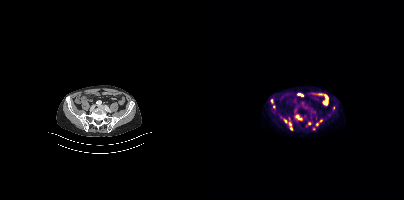
{"modality":"PSMA PET/CT","view":"axial","tracer":"[18F]PSMA-1007","image_size":[404,200],"boxes_on":"pet_panel","coord_format":"x0,y0,x1,y1","partial":true,"lesion_bboxes":[[297,115,302,119],[327,101,328,105]],"small_foci_centers":[[290,128],[290,124],[271,101],[333,108],[285,121],[309,123],[317,124],[273,106],[320,120]]}